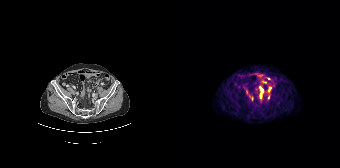
{"image_size":[340,168],"boxes_on":"pet_panel","coord_format":"x0,y0,x1,y1","partial":true,"lesion_bboxes":[[268,86,271,91],[260,93,261,97]],"small_foci_centers":[[261,89],[246,91],[268,78]],"modality":"PSMA PET/CT","view":"axial","tracer":"68Ga-PSMA"}